Technique: Two-panel axial: CT | PSMA PET, 18F-PSMA tracer.
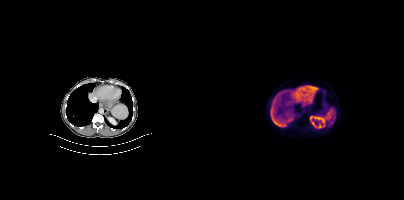
Findings: No tumor lesions annotated on this slice.